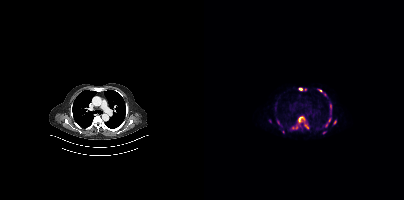
Findings: Coordinates are pixels of the whole 404×200 image, on the PET (right) panel. (showing 11 of 12 foci) PSMA-avid tumor lesion bounding boxes (x0,y0,x1,y1): [292,117,304,129] [303,123,307,127] [329,106,332,110] [334,120,336,124]. Small PSMA-avid foci (2 to 4 PET voxels across) near (center x, center y): (300, 89) (324, 94) (330, 102) (320, 90) (277, 121) (326, 125) (329, 117).
- Two-panel axial: CT | PSMA PET, [68Ga]Ga-PSMA-11 tracer
- acquired on Siemens Biograph mCT Flow 20
- slice 293 of 397
- PET matrix 200×200, 4.1 mm in-plane voxel size